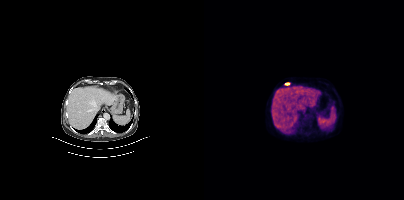
modality: PSMA PET/CT | tracer: 18F | view: axial | PET matrix: 200×200
Coordinates are pixels of the whole 404×200 image, on the PET (right) panel. PSMA-avid tumor lesion bounding box (x0, y0)-(x1, y1): (285, 83)-(289, 84).